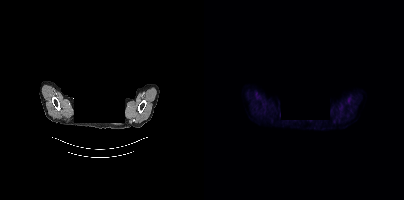
This slice has no annotated PSMA-avid lesion. Two-panel axial: CT | PSMA PET, 18F-PSMA tracer. Acquired on Siemens Biograph mCT Flow 20. Slice 367 of 409. The head region is masked for de-identification.